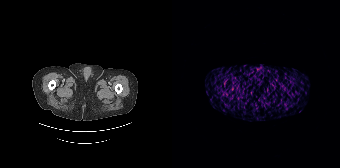
Findings: Negative for PSMA-avid disease on this slice.
- Two-panel axial: CT | PSMA PET, 68Ga tracer
- PET matrix 168×168, 4.1 mm in-plane voxel size